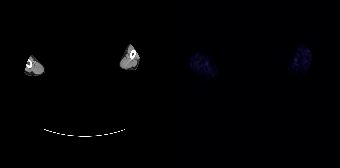
Negative for PSMA-avid disease on this slice.
redaction: privacy mask over head | modality: PSMA PET/CT | tracer: [68Ga]Ga-PSMA-11 | view: axial